modality: PSMA PET/CT | tracer: 18F-PSMA | view: axial
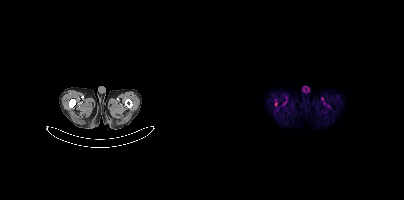
Coordinates are pixels of the whole 404×200 image, on the PET (right) panel. PSMA-avid tumor lesion bounding box (x0, y0)-(x1, y1): (275, 102)-(277, 106).